modality: PSMA PET/CT | tracer: 18F-PSMA | view: axial
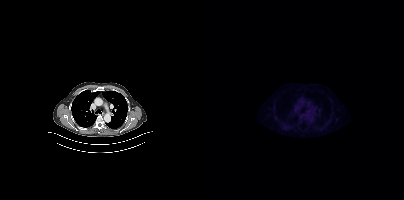
This slice has no annotated PSMA-avid lesion.